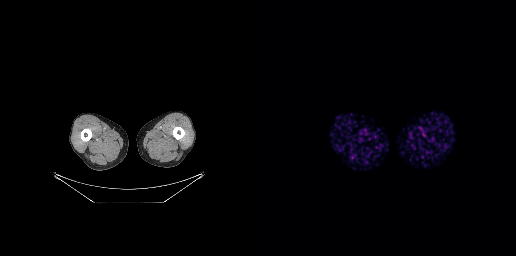
Findings: Negative for PSMA-avid disease on this slice.
Technique: Paired axial CT (left) and PSMA PET (right), 68Ga-PSMA tracer. slice 4 of 263. PET matrix 256×256, 2.7 mm in-plane voxel size.